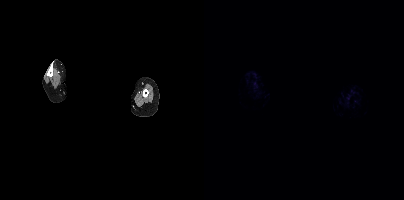
{"modality":"PSMA PET/CT","view":"axial","tracer":"68Ga","image_size":[404,200],"boxes_on":"pet_panel","coord_format":"x0,y0,x1,y1","psma_avid_lesions":false,"deidentification":"privacy mask over head"}